Two-panel axial: CT | PSMA PET, [18F]PSMA-1007 tracer. Acquired on Siemens Biograph mCT Flow 20. Slice position z = 290 mm.
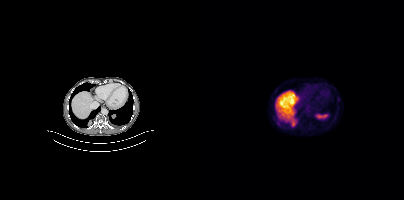
Coordinates are pixels of the whole 404×200 image, on the PET (right) panel. PSMA-avid tumor lesion bounding boxes (partial; 1 more focus not listed):
| # | x0 | y0 | x1 | y1 |
|---|---|---|---|---|
| 1 | 290 | 118 | 296 | 126 |
| 2 | 316 | 115 | 320 | 118 |
Small PSMA-avid focus (2 to 4 PET voxels across) near (center x, center y): (274, 119).